Paired axial CT (left) and PSMA PET (right), 18F tracer. Slice position z = -819 mm.
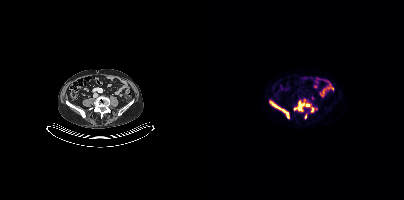
Coordinates are pixels of the whole 404×200 image, on the PET (right) panel. (showing 5 of 6 foci) PSMA-avid tumor lesion bounding boxes (x1, y1, x2, y2): x1=270 y1=102 x2=289 y2=118 / x1=294 y1=102 x2=303 y2=111 / x1=303 y1=103 x2=309 y2=106 / x1=311 y1=108 x2=314 y2=112 / x1=305 y1=114 x2=306 y2=118.